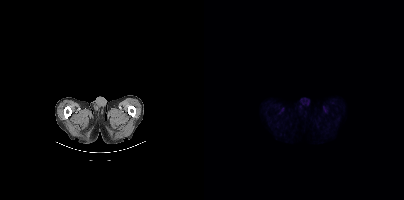
Two-panel axial: CT | PSMA PET, [18F]PSMA-1007 tracer. Negative for PSMA-avid disease on this slice.